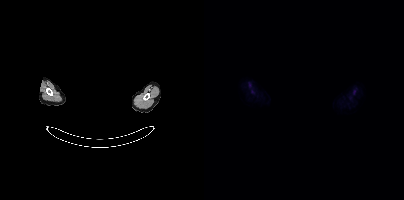
Negative for PSMA-avid disease on this slice. De-identified by setting a box covering the face to black before release. Two-panel axial: CT | PSMA PET, 18F tracer. Slice 393 of 431. PET matrix 200×200, 4.1 mm in-plane voxel size.